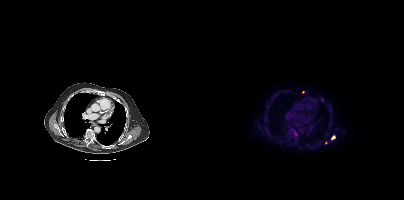
{"modality":"PSMA PET/CT","view":"axial","tracer":"18F-PSMA","image_size":[404,200],"boxes_on":"pet_panel","coord_format":"x0,y0,x1,y1","partial":true,"lesion_bboxes":[],"small_foci_centers":[[333,137]]}